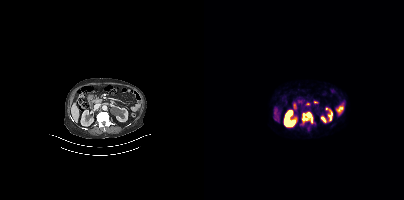
modality: PSMA PET/CT | tracer: 68Ga-PSMA | view: axial
Coordinates are pixels of the whole 404×200 image, on the PET (right) panel. (showing 3 of 4 foci) PSMA-avid tumor lesion bounding boxes (x0,y0,x1,y1): [302,112,312,123] [305,102,310,105]. Small PSMA-avid focus (2 to 4 PET voxels across) near (center x, center y): (275, 118).